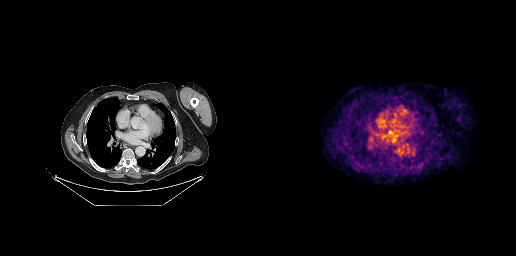
Two-panel axial: CT | PSMA PET, 18F tracer. Slice 184 of 263. Negative for PSMA-avid disease on this slice.